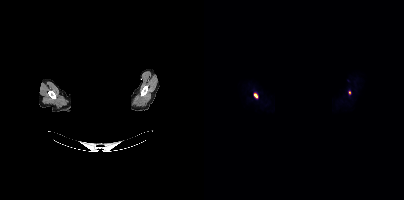
Coordinates are pixels of the whole 404×200 image, on the PET (right) panel. PSMA-avid tumor lesion bounding box (x0,y0,x1,y1): [254,93,257,98]. Small PSMA-avid focus (2 to 4 PET voxels across) near (center x, center y): (349, 92).
modality: PSMA PET/CT | tracer: 18F | view: axial | PET matrix: 200×200 | redaction: privacy mask over head